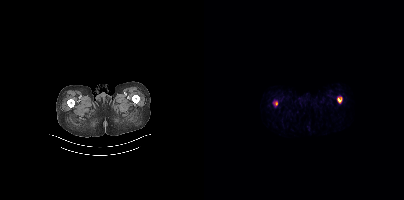
Paired axial CT (left) and PSMA PET (right), [68Ga]Ga-PSMA-11 tracer. Acquired on Siemens Biograph mCT Flow 20. Slice position z = 304 mm. No PSMA-avid tumor lesions on this slice.